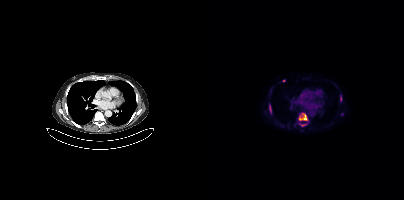
{"image_size":[404,200],"boxes_on":"pet_panel","coord_format":"x0,y0,x1,y1","partial":true,"lesion_bboxes":[[299,113,307,120],[269,104,271,112],[340,95,341,101]],"small_foci_centers":[[284,80],[341,114],[303,124]],"modality":"PSMA PET/CT","view":"axial","tracer":"[18F]PSMA-1007"}